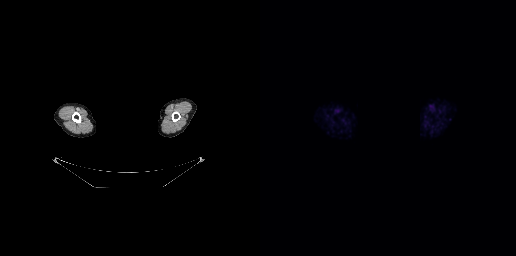
{"modality":"PSMA PET/CT","view":"axial","tracer":"18F-PSMA","image_size":[516,256],"boxes_on":"pet_panel","coord_format":"x0,y0,x1,y1","de-identification":"privacy mask over head","psma_avid_lesions":false}